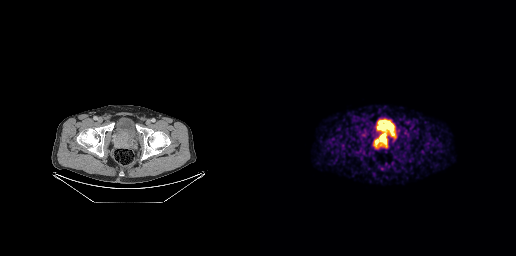
Coordinates are pixels of the whole 516×256 image, on the PET (right) panel. PSMA-avid tumor lesion bounding boxes (x0, y0)-(x1, y1): (374, 133)-(387, 148); (390, 134)-(396, 138).
modality: PSMA PET/CT | tracer: 18F | view: axial | PET matrix: 256×256